modality: PSMA PET/CT | tracer: 18F-PSMA | view: axial | PET matrix: 200×200
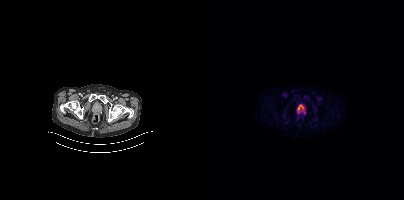
Coordinates are pixels of the whole 404×200 image, on the PET (right) panel. PSMA-avid tumor lesion bounding box (x1, y1, x2, y2): x1=298 y1=105 x2=303 y2=110.